Left: CT. Right: PSMA PET, same axial level, 18F tracer. Acquired on Siemens Biograph mCT Flow 20.
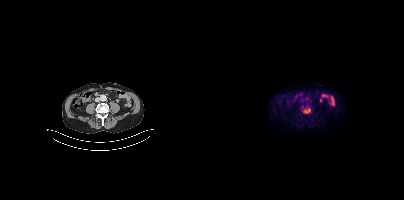
Coordinates are pixels of the whole 404×200 image, on the PET (right) panel. PSMA-avid tumor lesion bounding boxes:
| # | x0 | y0 | x1 | y1 |
|---|---|---|---|---|
| 1 | 303 | 108 | 310 | 113 |